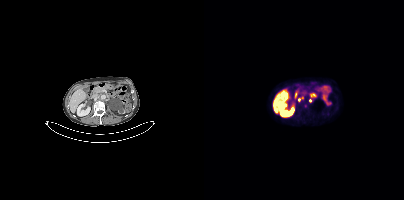
Coordinates are pixels of the whole 404×200 image, on the PET (right) panel. (showing 1 of 2 foci) Small PSMA-avid focus (2 to 4 PET voxels across) near (center x, center y): (298, 99). Paired axial CT (left) and PSMA PET (right), 18F-PSMA tracer. Acquired on Siemens Biograph mCT Flow 20.